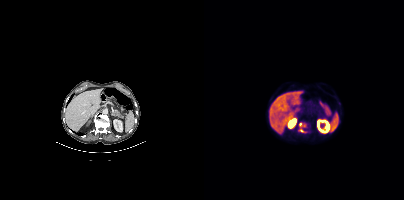
Findings: Coordinates are pixels of the whole 404×200 image, on the PET (right) panel. (showing 1 of 4 foci) PSMA-avid tumor lesion bounding box (x1, y1, x2, y2): x1=299 y1=123 x2=303 y2=132.
- Left: CT. Right: PSMA PET, same axial level, 18F-PSMA tracer
- acquired on Siemens Biograph mCT Flow 20
- slice 211 of 435